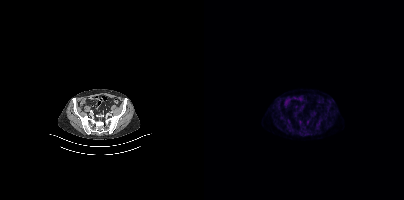
This slice has no annotated PSMA-avid lesion.